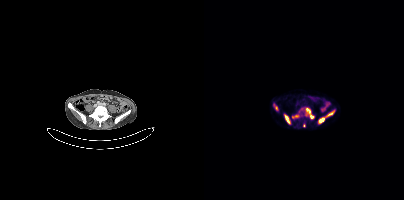
modality: PSMA PET/CT | tracer: [68Ga]Ga-PSMA-11 | view: axial | PET matrix: 200×200
Coordinates are pixels of the whole 404×200 image, on the PET (right) panel. PSMA-avid tumor lesion bounding boxes (x0,y0,x1,y1): [306,108,312,117] [319,118,324,122] [285,115,289,122] [328,110,334,115] [295,115,299,117] [274,104,277,109]. Small PSMA-avid focus (2 to 4 PET voxels across) near (center x, center y): (303, 125).